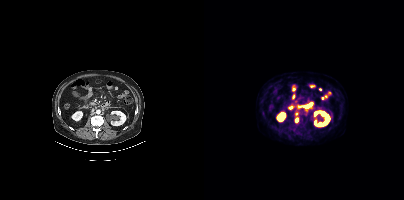
Findings: Coordinates are pixels of the whole 404×200 image, on the PET (right) panel. PSMA-avid tumor lesion bounding box (x0, y0)-(x1, y1): (295, 118)-(298, 122). Small PSMA-avid focus (2 to 4 PET voxels across) near (center x, center y): (296, 113).
- Paired axial CT (left) and PSMA PET (right), 18F-PSMA tracer
- slice position z = -194 mm
- PET matrix 200×200, 4.1 mm in-plane voxel size